Paired axial CT (left) and PSMA PET (right), 18F tracer. Acquired on Siemens Biograph mCT Flow 20.
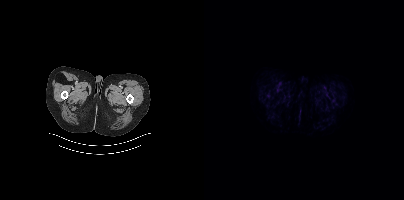
This slice has no annotated PSMA-avid lesion.